Technique: Two-panel axial: CT | PSMA PET, 18F-PSMA tracer. slice 15 of 377. PET matrix 200×200, 4.1 mm in-plane voxel size.
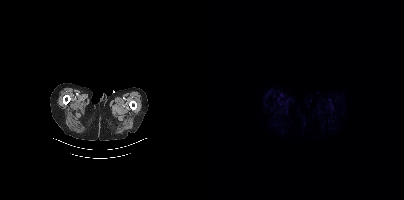
Findings: No tumor lesions annotated on this slice.